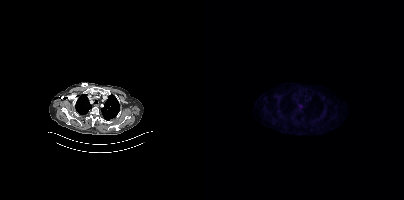
Two-panel axial: CT | PSMA PET, 18F tracer. Slice position z = -506 mm. PET matrix 200×200, 4.1 mm in-plane voxel size. No PSMA-avid tumor lesions on this slice.